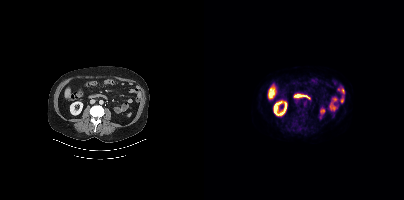
{"modality":"PSMA PET/CT","view":"axial","tracer":"18F","image_size":[404,200],"boxes_on":"pet_panel","coord_format":"x0,y0,x1,y1","psma_avid_lesions":false}